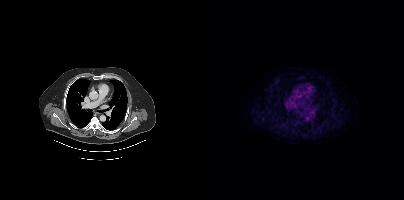
Left: CT. Right: PSMA PET, same axial level, 18F-PSMA tracer. PET matrix 200×200, 4.1 mm in-plane voxel size. No PSMA-avid tumor lesions on this slice.